- Left: CT. Right: PSMA PET, same axial level, [68Ga]Ga-PSMA-11 tracer
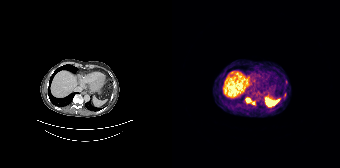
Findings: Coordinates are pixels of the whole 340×168 image, on the PET (right) panel. PSMA-avid tumor lesion bounding box (x0, y0)-(x1, y1): (246, 98)-(250, 102). Small PSMA-avid focus (2 to 4 PET voxels across) near (center x, center y): (253, 103).